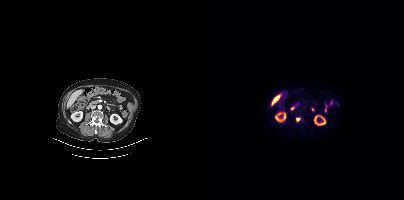
{"modality":"PSMA PET/CT","view":"axial","tracer":"18F-PSMA","image_size":[404,200],"boxes_on":"pet_panel","coord_format":"x0,y0,x1,y1","lesion_bboxes":[[296,117,303,122]]}